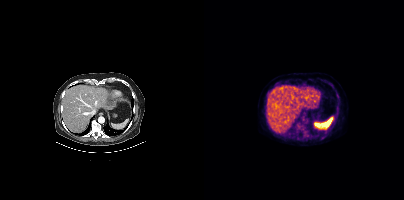
{"modality":"PSMA PET/CT","view":"axial","tracer":"18F","image_size":[404,200],"boxes_on":"pet_panel","coord_format":"x0,y0,x1,y1","lesion_bboxes":[],"small_foci_centers":[[302,128]]}